Paired axial CT (left) and PSMA PET (right), 18F tracer. Slice position z = -1635 mm.
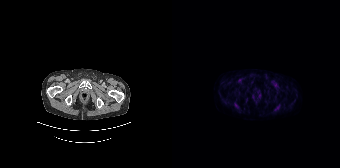
No PSMA-avid tumor lesions on this slice.